Technique: Two-panel axial: CT | PSMA PET, 18F-PSMA tracer. acquired on Siemens Biograph mCT Flow 20. slice 284 of 389.
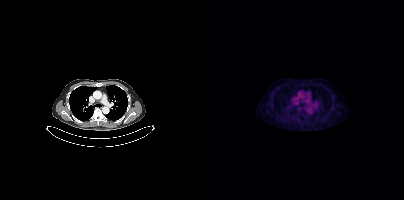
Findings: Coordinates are pixels of the whole 404×200 image, on the PET (right) panel. Small PSMA-avid focus (2 to 4 PET voxels across) near (center x, center y): (322, 120).